Technique: Two-panel axial: CT | PSMA PET, 18F-PSMA tracer. slice position z = -353 mm.
Note: The head region is masked for de-identification.
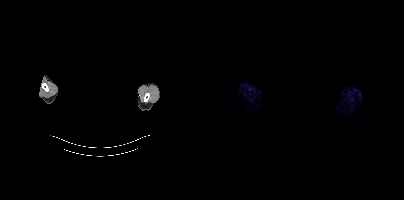
Findings: Negative for PSMA-avid disease on this slice.